Two-panel axial: CT | PSMA PET, 18F-PSMA tracer. Acquired on GE Discovery 690. Slice position z = -865 mm.
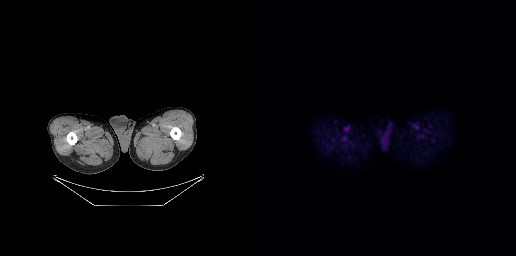
No PSMA-avid tumor lesions on this slice.